Paired axial CT (left) and PSMA PET (right), 18F-PSMA tracer. Slice 115 of 165.
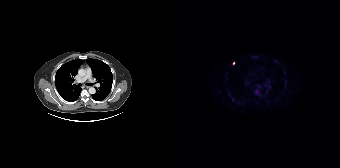
Coordinates are pixels of the whole 340×168 image, on the PET (right) panel. Small PSMA-avid foci (2 to 4 PET voxels across) near (center x, center y): (256, 91); (233, 63).